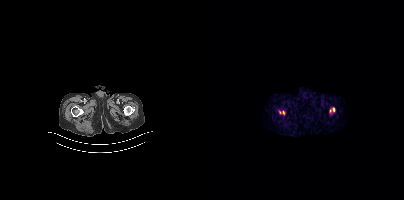
Coordinates are pixels of the whole 404×200 image, on the PET (right) panel. PSMA-avid tumor lesion bounding boxes (x1, y1, x2, y2): x1=329 y1=107 x2=335 y2=113 | x1=278 y1=110 x2=285 y2=115.